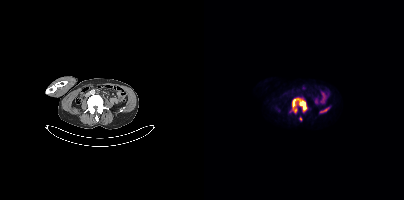
Left: CT. Right: PSMA PET, same axial level, 18F-PSMA tracer.
Coordinates are pixels of the whole 404×200 image, on the PET (right) panel. PSMA-avid tumor lesion bounding boxes:
| # | x0 | y0 | x1 | y1 |
|---|---|---|---|---|
| 1 | 291 | 98 | 307 | 113 |
| 2 | 320 | 108 | 328 | 112 |
Small PSMA-avid focus (2 to 4 PET voxels across) near (center x, center y): (300, 119).